Left: CT. Right: PSMA PET, same axial level, 18F-PSMA tracer. Acquired on Siemens Biograph mCT Flow 20. Slice 383 of 454.
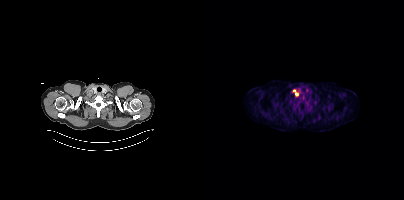
Coordinates are pixels of the whole 404×200 image, on the PET (right) panel. PSMA-avid tumor lesion bounding box (x0, y0)-(x1, y1): (293, 89)-(298, 96).